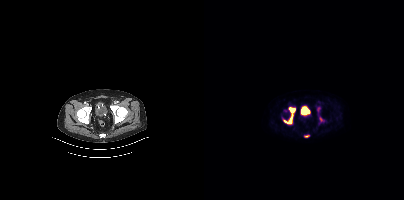
Findings: Coordinates are pixels of the whole 404×200 image, on the PET (right) panel. (showing 3 of 4 foci) PSMA-avid tumor lesion bounding box (x0, y0)-(x1, y1): (283, 107)-(295, 124). Small PSMA-avid foci (2 to 4 PET voxels across) near (center x, center y): (321, 119); (306, 136).
Technique: Paired axial CT (left) and PSMA PET (right), 18F-PSMA tracer. PET matrix 200×200, 4.1 mm in-plane voxel size.